Paired axial CT (left) and PSMA PET (right), 18F tracer. Slice position z = -976 mm.
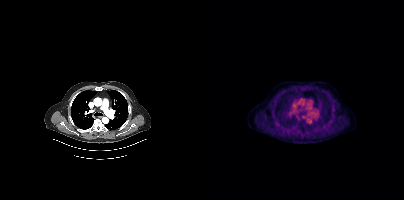
Negative for PSMA-avid disease on this slice.